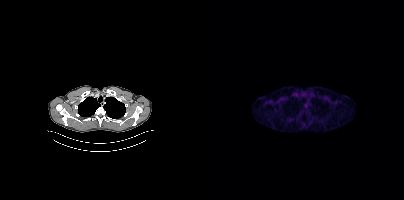
Findings: No PSMA-avid tumor lesions on this slice.
Technique: Two-panel axial: CT | PSMA PET, [18F]PSMA-1007 tracer. acquired on Siemens Biograph mCT Flow 20.